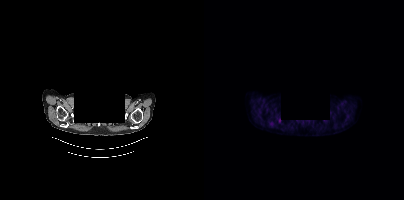
Two-panel axial: CT | PSMA PET, 18F tracer. Slice 354 of 409. PET matrix 200×200, 4.1 mm in-plane voxel size. De-identified by setting a box covering the face to black before release.
Coordinates are pixels of the whole 404×200 image, on the PET (right) panel. PSMA-avid tumor lesion bounding boxes:
| # | x0 | y0 | x1 | y1 |
|---|---|---|---|---|
| 1 | 278 | 118 | 280 | 122 |